Paired axial CT (left) and PSMA PET (right), 18F tracer. Acquired on Siemens Biograph mCT Flow 20. Slice position z = 492 mm.
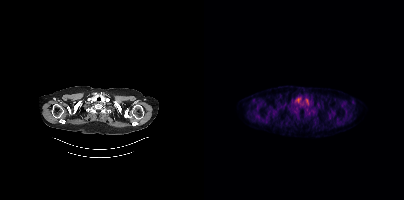
No tumor lesions annotated on this slice.